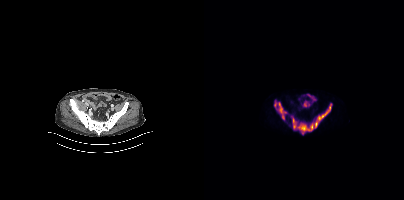
Coordinates are pixels of the whole 404×200 image, on the PET (right) panel. PSMA-avid tumor lesion bounding boxes:
| # | x0 | y0 | x1 | y1 |
|---|---|---|---|---|
| 1 | 292 | 103 | 331 | 134 |
| 2 | 274 | 101 | 286 | 119 |
Left: CT. Right: PSMA PET, same axial level, 18F tracer. Acquired on Siemens Biograph mCT Flow 20. PET matrix 200×200, 4.1 mm in-plane voxel size.